modality: PSMA PET/CT | tracer: [18F]PSMA-1007 | view: axial
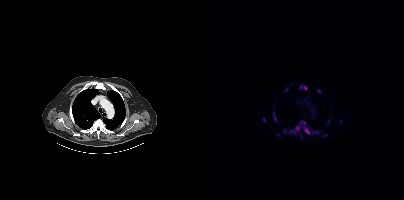
Coordinates are pixels of the whole 404×200 image, on the PET (right) panel. (showing 9 of 14 foci) PSMA-avid tumor lesion bounding boxes (x0, y0)-(x1, y1): (289, 121)-(310, 133) | (300, 85)-(307, 89) | (273, 112)-(276, 121) | (314, 131)-(318, 133) | (301, 134)-(302, 138). Small PSMA-avid foci (2 to 4 PET voxels across) near (center x, center y): (285, 130) | (263, 119) | (319, 91) | (277, 134).